Technique: Two-panel axial: CT | PSMA PET, [18F]PSMA-1007 tracer. slice 83 of 438. PET matrix 200×200, 4.1 mm in-plane voxel size.
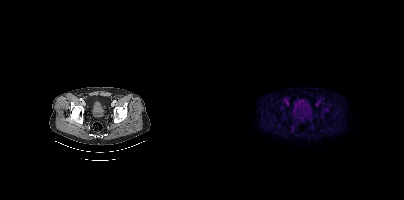
Findings: No PSMA-avid tumor lesions on this slice.